An anonymization step blacked out a rectangle over the head in this scan.
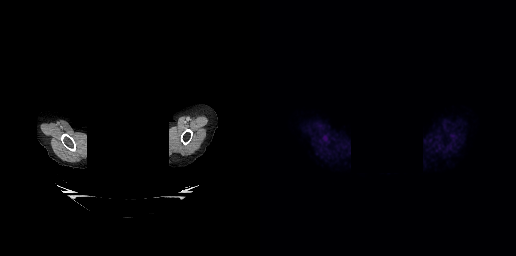
No tumor lesions annotated on this slice.